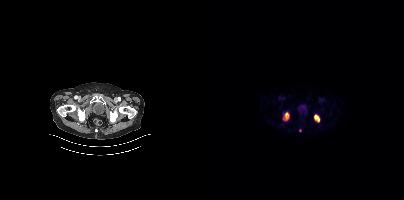
Coordinates are pixels of the whole 404×200 image, on the PET (right) panel. (showing 2 of 3 foci) PSMA-avid tumor lesion bounding boxes (x0,y0,x1,y1): [314,115,319,121] [285,112,288,119]. Two-panel axial: CT | PSMA PET, 18F tracer. Acquired on Siemens Biograph mCT Flow 20. Slice position z = -948 mm.